The head region is masked for de-identification. Two-panel axial: CT | PSMA PET, 18F tracer. Acquired on Siemens Biograph mCT Flow 20. Slice position z = 532 mm. PET matrix 200×200, 4.1 mm in-plane voxel size.
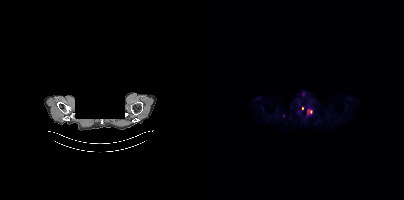
Coordinates are pixels of the whole 404×200 image, on the PET (right) panel. (showing 2 of 3 foci) PSMA-avid tumor lesion bounding box (x0,y0,x1,y1): [307,109,312,113]. Small PSMA-avid focus (2 to 4 PET voxels across) near (center x, center y): (302, 108).